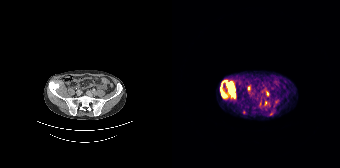
{"image_size":[340,168],"boxes_on":"pet_panel","coord_format":"x0,y0,x1,y1","partial":true,"lesion_bboxes":[[220,80,235,98],[266,91,269,96],[264,101,267,105]],"small_foci_centers":[[248,88],[244,112],[260,104],[270,113]],"modality":"PSMA PET/CT","view":"axial","tracer":"68Ga-PSMA"}